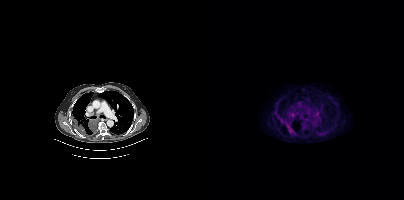
Coordinates are pixels of the whole 404×200 image, on the PET (right) panel. PSMA-avid tumor lesion bounding boxes (x0, y0)-(x1, y1): (280, 120)-(294, 133) | (290, 113)-(294, 116). Two-panel axial: CT | PSMA PET, 18F-PSMA tracer. Slice position z = -1012 mm.